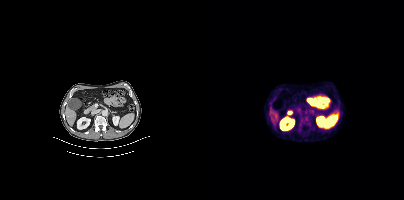
{"modality":"PSMA PET/CT","view":"axial","tracer":"[18F]PSMA-1007","image_size":[404,200],"boxes_on":"pet_panel","coord_format":"x0,y0,x1,y1","lesion_bboxes":[[299,115,310,126]]}